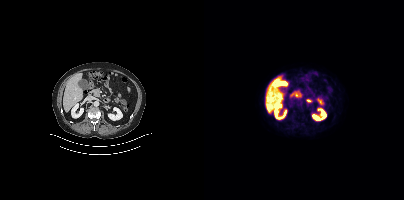
Two-panel axial: CT | PSMA PET, 18F tracer. No tumor lesions annotated on this slice.